modality: PSMA PET/CT | tracer: 68Ga-PSMA | view: axial
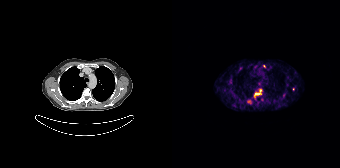
Coordinates are pixels of the whole 340×168 image, on the PET (right) panel. (showing 5 of 8 foci) PSMA-avid tumor lesion bounding boxes (x0, y0)-(x1, y1): (254, 89)-(261, 96) | (247, 100)-(251, 103). Small PSMA-avid foci (2 to 4 PET voxels across) near (center x, center y): (293, 88) | (283, 95) | (240, 67).